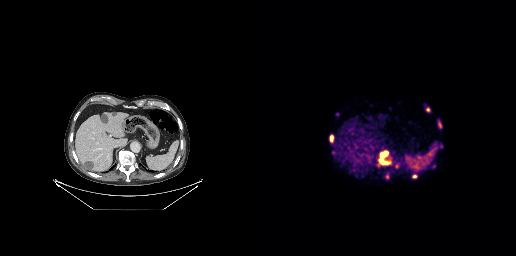
Coordinates are pixels of the whole 516×256 image, on the PET (right) panel. PSMA-avid tumor lesion bounding boxes (x0,y0,x1,y1): [329,135,333,142], [381,152,387,156]. Small PSMA-avid foci (2 to 4 PET voxels across) near (center x, center y): (386, 163), (427, 109), (414, 176), (387, 176), (440, 124), (396, 166), (381, 161).
modality: PSMA PET/CT | tracer: 68Ga | view: axial